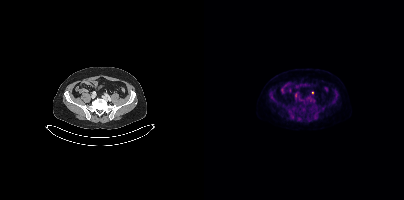
{"modality":"PSMA PET/CT","view":"axial","tracer":"18F","image_size":[404,200],"boxes_on":"pet_panel","coord_format":"x0,y0,x1,y1","lesion_bboxes":[],"small_foci_centers":[[312,92]]}